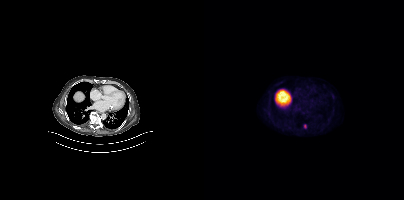
Findings: Coordinates are pixels of the whole 404×200 image, on the PET (right) panel. PSMA-avid tumor lesion bounding box (x0, y0)-(x1, y1): (304, 124)-(306, 128).
Technique: Paired axial CT (left) and PSMA PET (right), [18F]PSMA-1007 tracer. acquired on Siemens Biograph mCT Flow 20.